Technique: Two-panel axial: CT | PSMA PET, [68Ga]Ga-PSMA-11 tracer. acquired on GE Discovery 690. PET matrix 256×256, 2.7 mm in-plane voxel size.
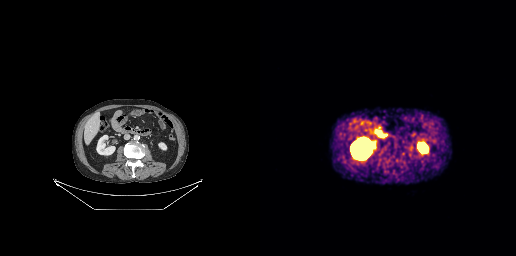
Findings: Negative for PSMA-avid disease on this slice.